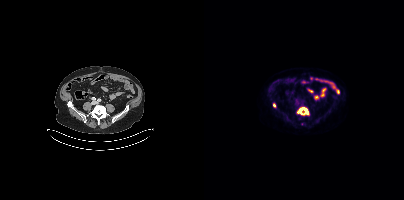
Coordinates are pixels of the whole 404×200 image, on the PET (right) panel. PSMA-avid tumor lesion bounding boxes:
| # | x0 | y0 | x1 | y1 |
|---|---|---|---|---|
| 1 | 297 | 107 | 309 | 115 |
| 2 | 273 | 103 | 275 | 107 |
Left: CT. Right: PSMA PET, same axial level, 18F-PSMA tracer. Acquired on Siemens Biograph mCT Flow 20. PET matrix 200×200, 4.1 mm in-plane voxel size.